Left: CT. Right: PSMA PET, same axial level, 18F-PSMA tracer. Acquired on Siemens Biograph mCT Flow 20. Slice 390 of 423. PET matrix 200×200, 4.1 mm in-plane voxel size. A rectangular block over the head has been blanked out for de-identification.
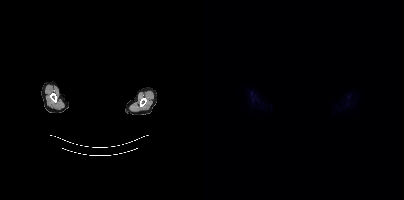
No tumor lesions annotated on this slice.